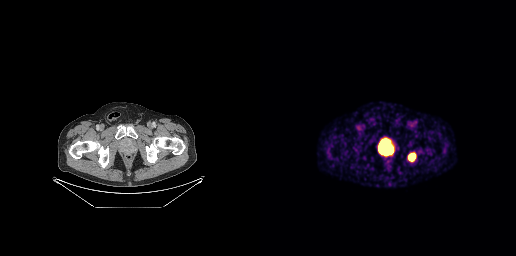
{"modality":"PSMA PET/CT","view":"axial","tracer":"68Ga-PSMA","image_size":[516,256],"boxes_on":"pet_panel","coord_format":"x0,y0,x1,y1","lesion_bboxes":[[378,138,393,155],[408,152,416,161]]}